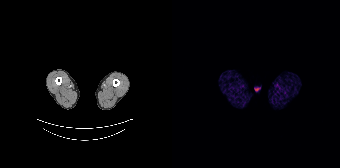
modality: PSMA PET/CT | tracer: 68Ga | view: axial | PET matrix: 168×168
This slice has no annotated PSMA-avid lesion.